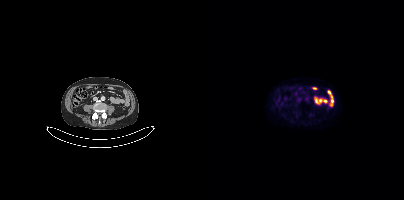
Findings: No PSMA-avid tumor lesions on this slice.
- Left: CT. Right: PSMA PET, same axial level, 18F-PSMA tracer
- slice 144 of 391
- PET matrix 200×200, 4.1 mm in-plane voxel size